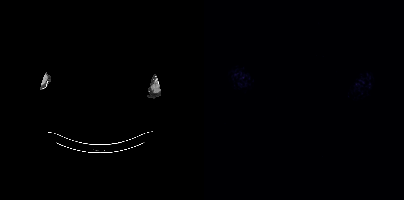
Findings: This slice has no annotated PSMA-avid lesion.
Technique: Paired axial CT (left) and PSMA PET (right), 18F-PSMA tracer. acquired on Siemens Biograph mCT Flow 20.
Note: An anonymization step blacked out a rectangle over the head in this scan.